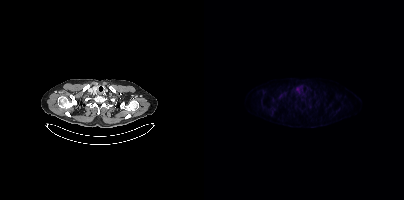
{"modality":"PSMA PET/CT","view":"axial","tracer":"18F","image_size":[404,200],"boxes_on":"pet_panel","coord_format":"x0,y0,x1,y1","psma_avid_lesions":false}